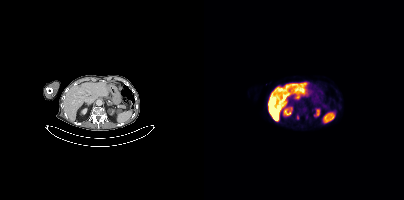
Coordinates are pixels of the whole 404×200 image, on the PET (right) panel. PSMA-avid tumor lesion bounding box (x0,y0,x1,y1): [296,115,299,119].
modality: PSMA PET/CT | tracer: 18F-PSMA | view: axial | PET matrix: 200×200